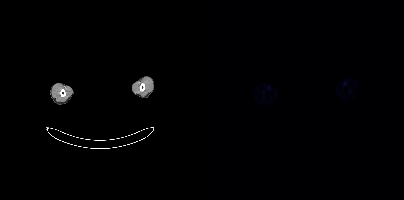
Findings: Negative for PSMA-avid disease on this slice.
- Paired axial CT (left) and PSMA PET (right), [68Ga]Ga-PSMA-11 tracer
- PET matrix 200×200, 4.1 mm in-plane voxel size
- privacy masking over the head, with the pixels inside a rectangle set to black